modality: PSMA PET/CT | tracer: 18F | view: axial
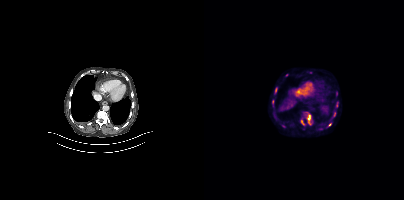
Coordinates are pixels of the whole 404×200 image, on the PET (right) panel. PSMA-avid tumor lesion bounding boxes (x0, y0)-(x1, y1): (302, 111)-(312, 125); (300, 119)-(305, 126); (336, 102)-(338, 107); (273, 109)-(275, 114); (333, 112)-(336, 116); (308, 71)-(312, 73); (275, 88)-(277, 93). Small PSMA-avid foci (2 to 4 PET voxels across) near (center x, center y): (286, 75); (329, 124); (336, 92); (272, 101); (303, 128).